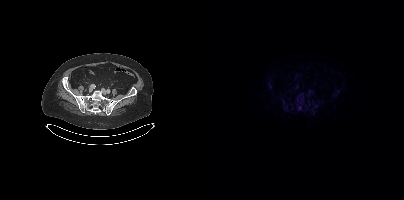
Coordinates are pixels of the whole 404×200 image, on the PET (right) panel. Small PSMA-avid focus (2 to 4 PET voxels across) near (center x, center y): (299, 107).